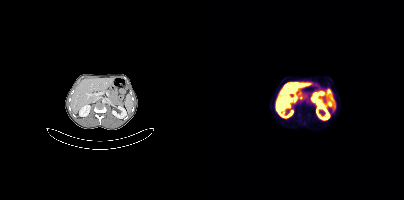
Two-panel axial: CT | PSMA PET, 18F tracer. Acquired on Siemens Biograph mCT Flow 20. Only PSMA-avid lesion pieces thinner than 2 PET voxels on this slice (not listed).